- Paired axial CT (left) and PSMA PET (right), 18F tracer
- acquired on Siemens Biograph mCT Flow 20
- slice position z = -482 mm
- PET matrix 200×200, 4.1 mm in-plane voxel size
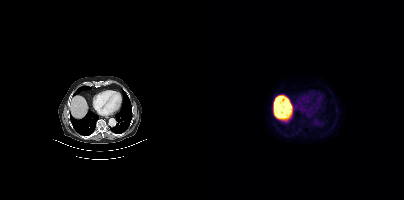
Findings: Negative for PSMA-avid disease on this slice.